Left: CT. Right: PSMA PET, same axial level, 68Ga-PSMA tracer. Slice position z = -229 mm. The head region is masked for de-identification.
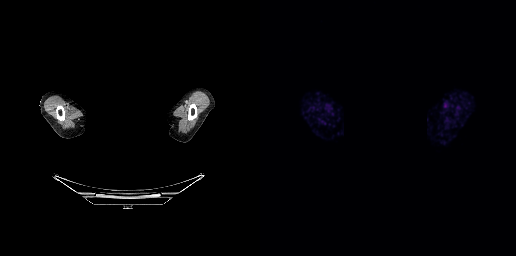
No tumor lesions annotated on this slice.